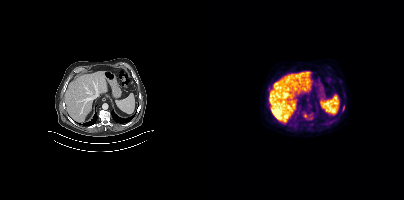
{"image_size":[404,200],"boxes_on":"pet_panel","coord_format":"x0,y0,x1,y1","partial":true,"lesion_bboxes":[[268,86,271,91],[342,105,344,111]],"small_foci_centers":[[305,115]],"modality":"PSMA PET/CT","view":"axial","tracer":"18F-PSMA"}